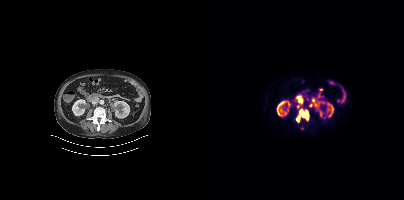
Coordinates are pixels of the whole 404×200 image, on the PET (right) panel. PSMA-avid tumor lesion bounding boxes (x1, y1, x2, y2): x1=296 y1=109 x2=309 y2=122 / x1=298 y1=98 x2=302 y2=103. Small PSMA-avid foci (2 to 4 PET voxels across) near (center x, center y): (298, 106) / (310, 105) / (313, 100).
modality: PSMA PET/CT | tracer: [18F]PSMA-1007 | view: axial